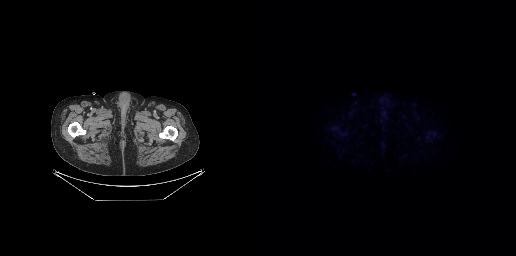
modality: PSMA PET/CT | tracer: 18F-PSMA | view: axial
This slice has no annotated PSMA-avid lesion.